- Paired axial CT (left) and PSMA PET (right), 68Ga tracer
- acquired on Siemens Biograph mCT Flow 20
- slice position z = -1142 mm
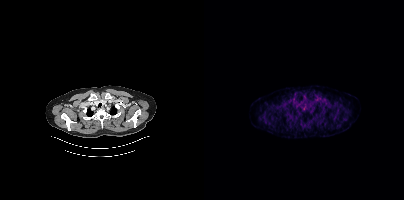
Findings: Negative for PSMA-avid disease on this slice.